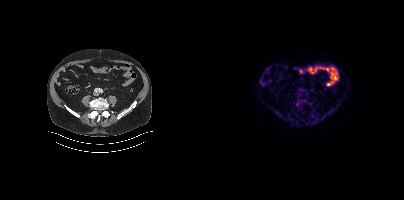
No tumor lesions annotated on this slice.